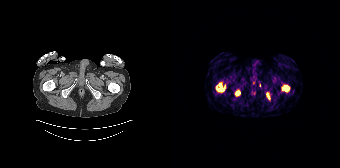
Coordinates are pixels of the whole 340×168 image, on the PET (right) panel. (showing 4 of 5 foci) PSMA-avid tumor lesion bounding boxes (x0, y0)-(x1, y1): (216, 83)-(224, 91) | (282, 85)-(289, 91) | (235, 91)-(239, 95) | (266, 93)-(269, 99).